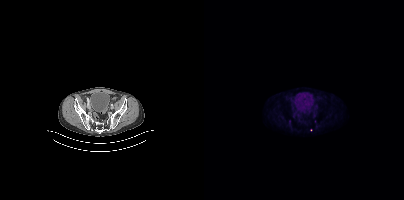
{"modality":"PSMA PET/CT","view":"axial","tracer":"18F","image_size":[404,200],"boxes_on":"pet_panel","coord_format":"x0,y0,x1,y1","partial":true,"lesion_bboxes":[]}